Paired axial CT (left) and PSMA PET (right), 18F-PSMA tracer. Slice position z = 177 mm. PET matrix 200×200, 4.1 mm in-plane voxel size.
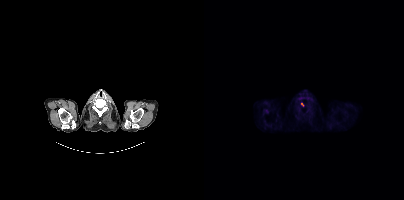
Coordinates are pixels of the whole 404×200 image, on the PET (right) panel. Small PSMA-avid focus (2 to 4 PET voxels across) near (center x, center y): (302, 104).